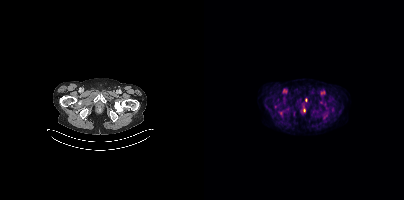
- Left: CT. Right: PSMA PET, same axial level, 18F-PSMA tracer
- slice 51 of 429
Findings: Coordinates are pixels of the whole 404×200 image, on the PET (right) panel. Small PSMA-avid focus (2 to 4 PET voxels across) near (center x, center y): (305, 100).